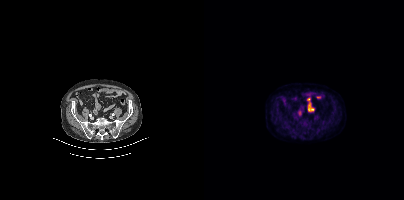
Paired axial CT (left) and PSMA PET (right), 18F-PSMA tracer. Acquired on Siemens Biograph mCT Flow 20. PET matrix 200×200, 4.1 mm in-plane voxel size. This slice has no annotated PSMA-avid lesion.